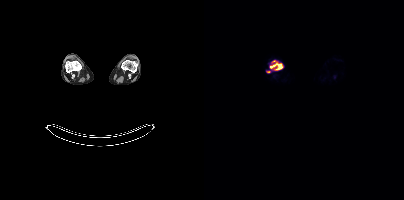
Coordinates are pixels of the whole 404×200 image, on the PET (right) panel. PSMA-avid tumor lesion bounding box (x1, y1, x2, y2): x1=270 y1=60 x2=282 y2=69. Small PSMA-avid focus (2 to 4 PET voxels across) near (center x, center y): (268, 71).